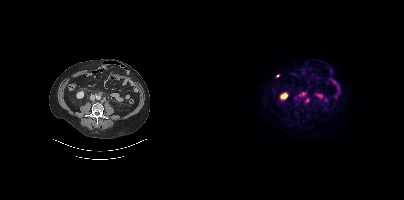
Two-panel axial: CT | PSMA PET, 18F tracer. PET matrix 200×200, 4.1 mm in-plane voxel size. Coordinates are pixels of the whole 404×200 image, on the PET (right) panel. PSMA-avid tumor lesion bounding box (x0, y0)-(x1, y1): (301, 92)-(305, 96). Small PSMA-avid foci (2 to 4 PET voxels across) near (center x, center y): (306, 100) | (294, 100).